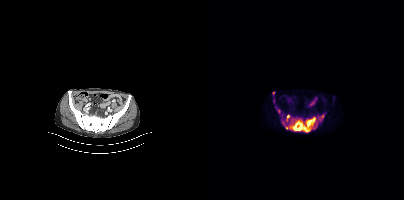
modality: PSMA PET/CT | tracer: [18F]PSMA-1007 | view: axial
Coordinates are pixels of the whole 404×200 image, on the PET (right) panel. (showing 5 of 6 foci) PSMA-avid tumor lesion bounding boxes (x0, y0)-(x1, y1): (285, 114)-(324, 132) | (286, 114)-(289, 121) | (277, 109)-(280, 113). Small PSMA-avid foci (2 to 4 PET voxels across) near (center x, center y): (273, 93) | (282, 122).